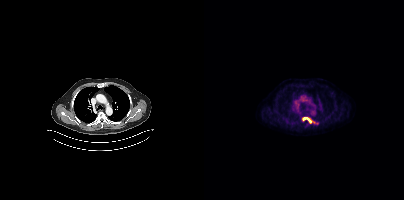
Findings: Coordinates are pixels of the whole 404×200 image, on the PET (right) panel. PSMA-avid tumor lesion bounding box (x0, y0)-(x1, y1): (302, 117)-(318, 124).
- Paired axial CT (left) and PSMA PET (right), 18F-PSMA tracer
- acquired on Siemens Biograph mCT Flow 20
- slice 289 of 393
- PET matrix 200×200, 4.1 mm in-plane voxel size